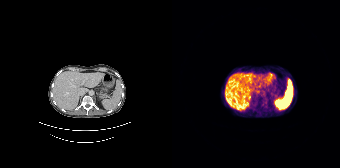
{"modality":"PSMA PET/CT","view":"axial","tracer":"68Ga","image_size":[340,168],"boxes_on":"pet_panel","coord_format":"x0,y0,x1,y1","psma_avid_lesions":false}